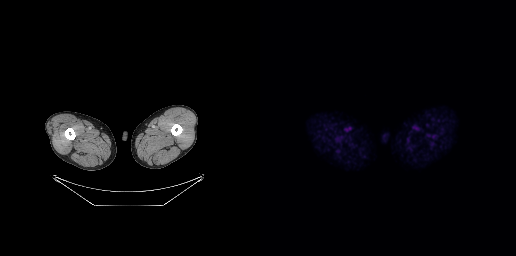
{"modality":"PSMA PET/CT","view":"axial","tracer":"18F-PSMA","image_size":[516,256],"boxes_on":"pet_panel","coord_format":"x0,y0,x1,y1","psma_avid_lesions":false}